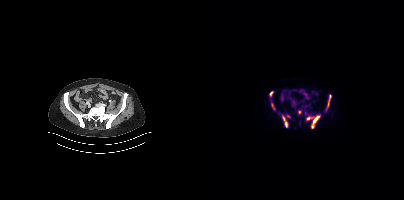
{"modality":"PSMA PET/CT","view":"axial","tracer":"18F","image_size":[404,200],"boxes_on":"pet_panel","coord_format":"x0,y0,x1,y1","partial":true,"lesion_bboxes":[[311,116,319,128],[282,116,288,127],[270,92,272,96],[329,95,331,101]],"small_foci_centers":[[308,118],[272,104],[299,112],[288,116]]}